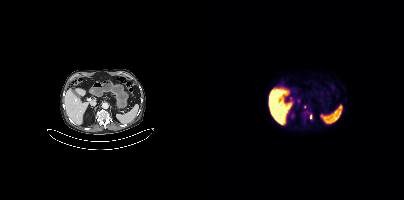
{"modality":"PSMA PET/CT","view":"axial","tracer":"18F-PSMA","image_size":[404,200],"boxes_on":"pet_panel","coord_format":"x0,y0,x1,y1","lesion_bboxes":[[303,111,307,115],[309,112,312,119]],"small_foci_centers":[[305,106]]}